Left: CT. Right: PSMA PET, same axial level, [68Ga]Ga-PSMA-11 tracer. PET matrix 168×168, 4.1 mm in-plane voxel size.
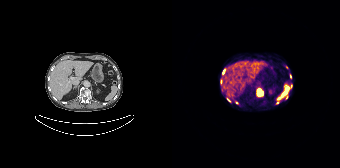
Coordinates are pixels of the whole 340×168 image, on the PET (right) panel. PSMA-avid tumor lesion bounding boxes (x0, y0)-(x1, y1): (257, 89)-(263, 96) / (285, 94)-(288, 99) / (220, 79)-(222, 84) / (276, 100)-(279, 104). Small PSMA-avid foci (2 to 4 PET voxels across) near (center x, center y): (291, 85) / (228, 99) / (223, 71) / (290, 76) / (236, 102).